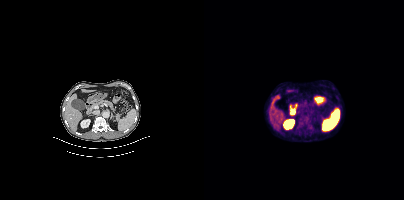
Coordinates are pixels of the whole 404×200 image, on the PET (right) panel. PSMA-avid tumor lesion bounding box (x0, y0)-(x1, y1): (298, 118)-(312, 129).